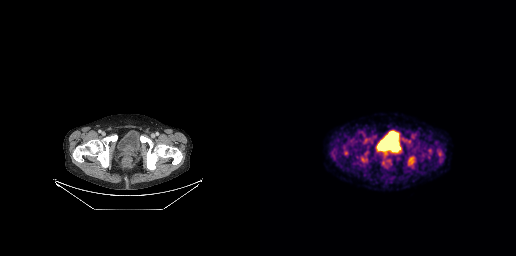
Technique: Two-panel axial: CT | PSMA PET, 18F-PSMA tracer. PET matrix 256×256, 2.7 mm in-plane voxel size.
Findings: Coordinates are pixels of the whole 516×256 image, on the PET (right) panel. PSMA-avid tumor lesion bounding boxes (x1, y1, x2, y2): x1=408 y1=156 x2=414 y2=165 / x1=361 y1=156 x2=365 y2=162. Small PSMA-avid foci (2 to 4 PET voxels across) near (center x, center y): (346, 153) / (366, 140).